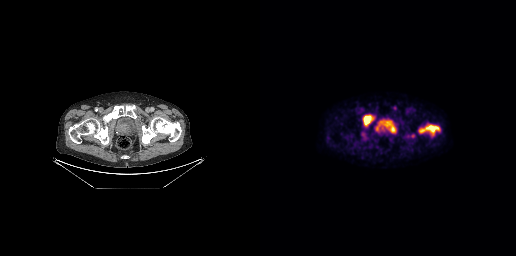
modality: PSMA PET/CT | tracer: [18F]PSMA-1007 | view: axial | PET matrix: 256×256
Coordinates are pixels of the whole 516×256 image, on the PET (right) panel. PSMA-avid tumor lesion bounding boxes (x1, y1, x2, y2): x1=418 y1=123 x2=439 y2=135; x1=363 y1=115 x2=371 y2=125. Small PSMA-avid focus (2 to 4 PET voxels across) near (center x, center y): (395, 108).